De-identified by setting a box covering the face to black before release. Left: CT. Right: PSMA PET, same axial level, 18F tracer. PET matrix 200×200, 4.1 mm in-plane voxel size.
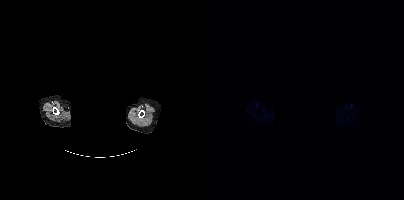
Negative for PSMA-avid disease on this slice.